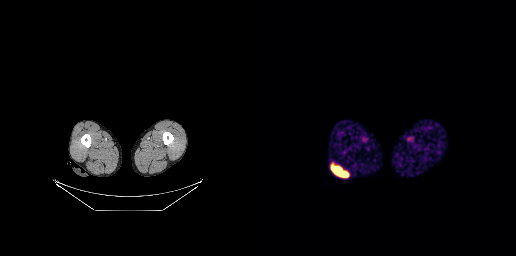
No tumor lesions annotated on this slice. Paired axial CT (left) and PSMA PET (right), [68Ga]Ga-PSMA-11 tracer. Slice 13 of 263. PET matrix 256×256, 2.7 mm in-plane voxel size.